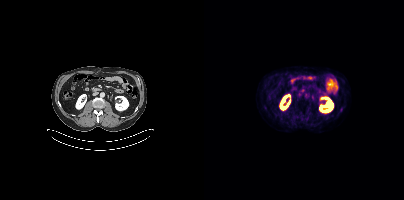
modality: PSMA PET/CT | tracer: [18F]PSMA-1007 | view: axial
No tumor lesions annotated on this slice.